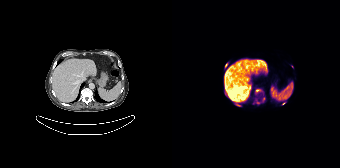
Coordinates are pixels of the whole 340×168 image, on the PET (right) panel. PSMA-avid tumor lesion bounding boxes (partial; 1 more focus not listed):
| # | x0 | y0 | x1 | y1 |
|---|---|---|---|---|
| 1 | 253 | 88 | 265 | 104 |
Small PSMA-avid foci (2 to 4 PET voxels across) near (center x, center y): (239, 105); (226, 66); (260, 95).
Left: CT. Right: PSMA PET, same axial level, 18F tracer. PET matrix 168×168, 4.1 mm in-plane voxel size.